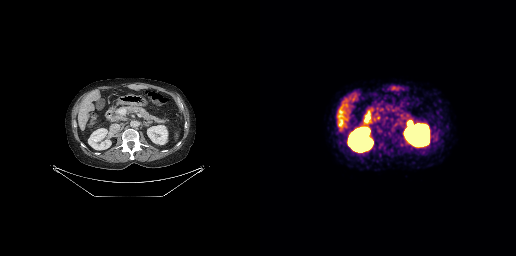
Coordinates are pixels of the whole 516×256 image, on the PET (right) panel. PSMA-avid tumor lesion bounding box (x1, y1, x2, y2): x1=408 y1=121 x2=412 y2=126.